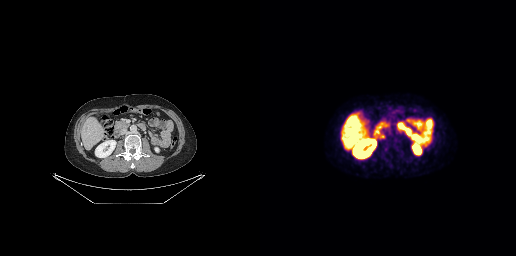
Coordinates are pixels of the whole 516×256 image, on the PET (right) panel. PSMA-avid tumor lesion bounding box (x1, y1, x2, y2): x1=380 y1=133 x2=384 y2=138.
modality: PSMA PET/CT | tracer: [18F]PSMA-1007 | view: axial